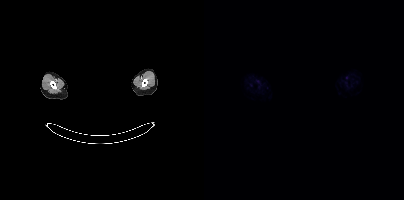
modality: PSMA PET/CT | tracer: 18F | view: axial | PET matrix: 200×200 | deidentification: face masked with black rectangle
This slice has no annotated PSMA-avid lesion.